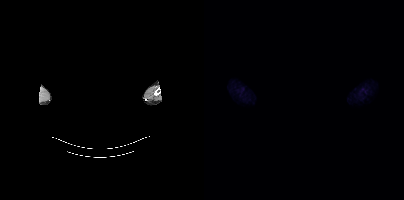
{"modality":"PSMA PET/CT","view":"axial","tracer":"18F","image_size":[404,200],"boxes_on":"pet_panel","coord_format":"x0,y0,x1,y1","deidentification":"rectangular block over head set to black","psma_avid_lesions":false}